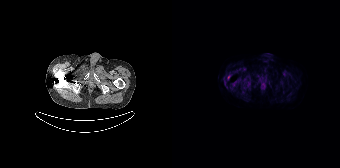
Findings: No tumor lesions annotated on this slice.
Technique: Left: CT. Right: PSMA PET, same axial level, 18F-PSMA tracer. acquired on Siemens Biograph 64-4R TruePoint. slice 16 of 165.